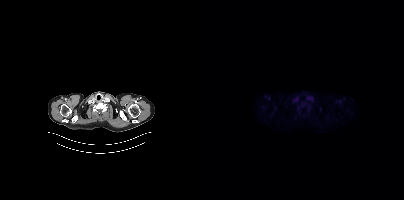
This slice has no annotated PSMA-avid lesion.